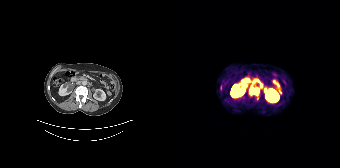
Coordinates are pixels of the whole 340×168 image, on the PET (right) panel. PSMA-avid tumor lesion bounding box (x0,y0,x1,y1): [249,85,260,95]. Small PSMA-avid focus (2 to 4 PET voxels across) near (center x, center y): (257, 98). Paired axial CT (left) and PSMA PET (right), 68Ga tracer. Acquired on Siemens Biograph 64-4R TruePoint. Slice position z = -710 mm.